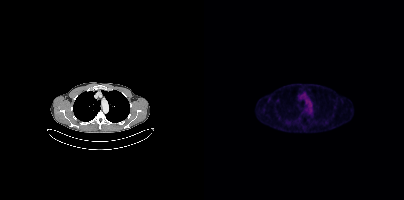
Left: CT. Right: PSMA PET, same axial level, 18F-PSMA tracer. No PSMA-avid tumor lesions on this slice.